De-identified by setting a box covering the face to black before release.
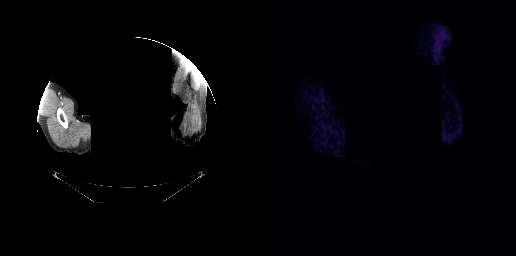
No tumor lesions annotated on this slice.